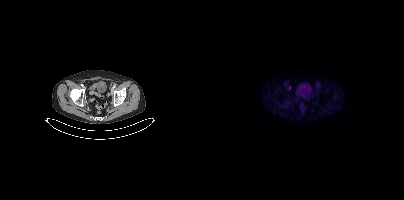
{"image_size":[404,200],"boxes_on":"pet_panel","coord_format":"x0,y0,x1,y1","lesion_bboxes":[],"small_foci_centers":[[289,87]],"modality":"PSMA PET/CT","view":"axial","tracer":"[18F]PSMA-1007"}